Technique: Two-panel axial: CT | PSMA PET, [18F]PSMA-1007 tracer. slice position z = -1 mm.
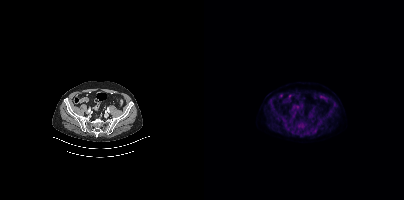
Findings: No tumor lesions annotated on this slice.